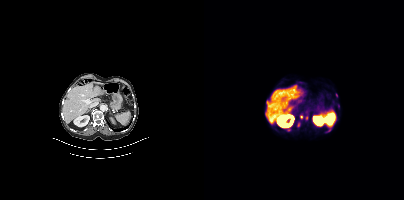
modality: PSMA PET/CT | tracer: 68Ga | view: axial | PET matrix: 200×200
Coordinates are pixels of the whole 404×200 image, on the PET (right) panel. PSMA-avid tumor lesion bounding box (x0, y0)-(x1, y1): (305, 115)-(308, 120). Small PSMA-avid foci (2 to 4 PET voxels across) near (center x, center y): (298, 124); (301, 116); (288, 129); (306, 111).